Left: CT. Right: PSMA PET, same axial level, 18F-PSMA tracer. Acquired on Siemens Biograph mCT Flow 20. Slice position z = 174 mm. A rectangle over the head was blacked out to remove identifiable facial features.
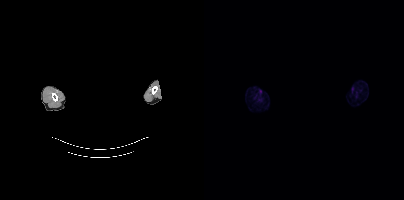
This slice has no annotated PSMA-avid lesion.